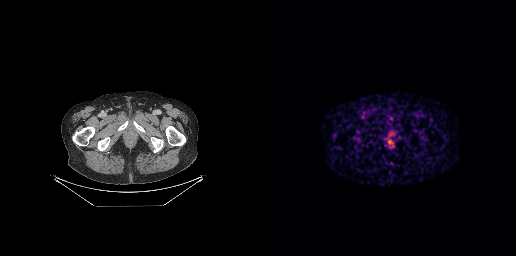
Coordinates are pixels of the whole 516×256 image, on the PET (right) panel. PSMA-avid tumor lesion bounding box (x0, y0)-(x1, y1): (388, 130)-(395, 136).
modality: PSMA PET/CT | tracer: 68Ga-PSMA | view: axial | PET matrix: 256×256